modality: PSMA PET/CT | tracer: [18F]PSMA-1007 | view: axial
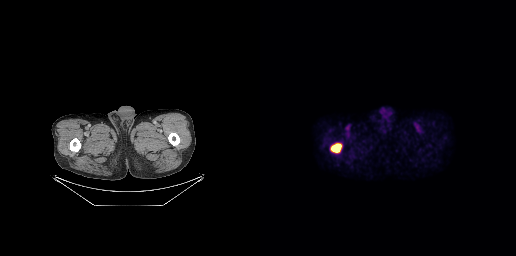
Coordinates are pixels of the whole 516×256 image, on the PET (right) panel. PSMA-avid tumor lesion bounding box (x1, y1, x2, y2): x1=330 y1=142 x2=342 y2=153.